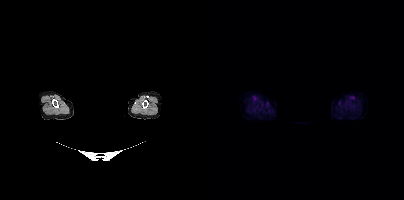
modality: PSMA PET/CT | tracer: [18F]PSMA-1007 | view: axial | redaction: rectangular block over head set to black
No PSMA-avid tumor lesions on this slice.